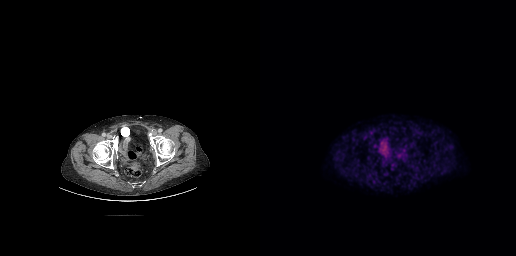
{"modality":"PSMA PET/CT","view":"axial","tracer":"[18F]PSMA-1007","image_size":[516,256],"boxes_on":"pet_panel","coord_format":"x0,y0,x1,y1","psma_avid_lesions":false}